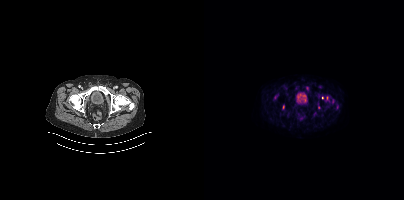
Coordinates are pixels of the whole 404×200 image, on the PET (right) panel. (showing 1 of 3 foci) Small PSMA-avid focus (2 to 4 PET voxels across) near (center x, center y): (322, 97).